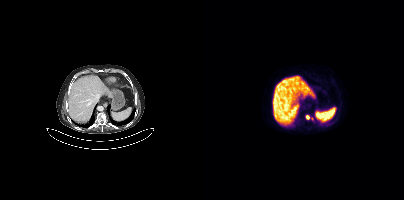
Two-panel axial: CT | PSMA PET, 18F tracer. Slice position z = 258 mm. Coordinates are pixels of the whole 404×200 image, on the PET (right) panel. Small PSMA-avid focus (2 to 4 PET voxels across) near (center x, center y): (307, 117).